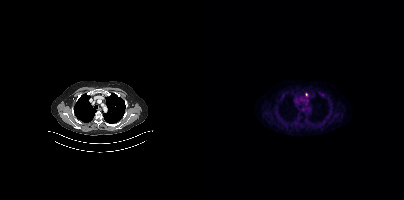
Coordinates are pixels of the whole 404×200 image, on the PET (right) panel. Small PSMA-avid focus (2 to 4 PET voxels across) near (center x, center y): (306, 94).